modality: PSMA PET/CT | tracer: [68Ga]Ga-PSMA-11 | view: axial | PET matrix: 168×168
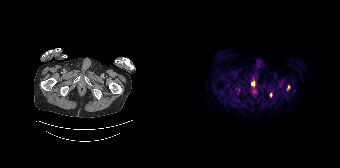
Coordinates are pixels of the whole 340×168 image, on the PET (right) panel. (showing 1 of 2 foci) Small PSMA-avid focus (2 to 4 PET voxels across) near (center x, center y): (270, 94).